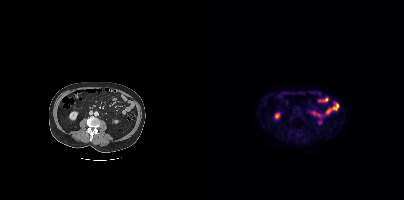
Negative for PSMA-avid disease on this slice. Two-panel axial: CT | PSMA PET, 18F-PSMA tracer.